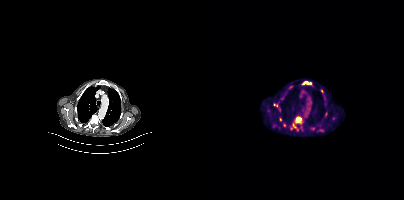
Findings: Coordinates are pixels of the whole 404×200 image, on the PET (right) panel. PSMA-avid tumor lesion bounding boxes (x1, y1, x2, y2): x1=295 y1=116 x2=302 y2=123; x1=273 y1=103 x2=280 y2=111; x1=284 y1=86 x2=290 y2=94; x1=319 y1=129 x2=323 y2=131; x1=304 y1=83 x2=311 y2=84; x1=280 y1=96 x2=284 y2=100. Small PSMA-avid foci (2 to 4 PET voxels across) near (center x, center y): (280, 119); (284, 124); (268, 110); (314, 127).
Technique: Two-panel axial: CT | PSMA PET, 18F tracer.